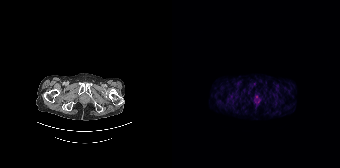
Findings: Negative for PSMA-avid disease on this slice.
Technique: Left: CT. Right: PSMA PET, same axial level, [68Ga]Ga-PSMA-11 tracer. slice position z = -1596 mm. PET matrix 168×168, 4.1 mm in-plane voxel size.